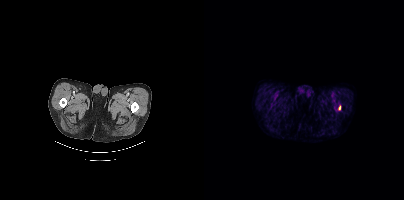
Left: CT. Right: PSMA PET, same axial level, [18F]PSMA-1007 tracer. PET matrix 200×200, 4.1 mm in-plane voxel size. Coordinates are pixels of the whole 404×200 image, on the PET (right) panel. Small PSMA-avid focus (2 to 4 PET voxels across) near (center x, center y): (339, 107).